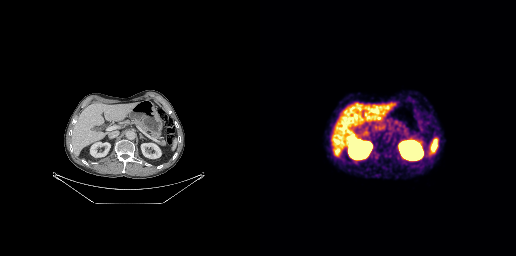
Coordinates are pixels of the whole 516×256 image, on the PET (right) panel. PSMA-avid tumor lesion bounding box (x0,y0,x1,y1): [387,136,390,142]. Small PSMA-avid focus (2 to 4 PET voxels across) near (center x, center y): (384, 137).
modality: PSMA PET/CT | tracer: 68Ga | view: axial | PET matrix: 256×256